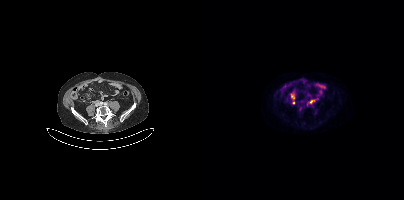
Coordinates are pixels of the whole 404×200 image, on the PET (right) panel. PSMA-avid tumor lesion bounding boxes:
| # | x0 | y0 | x1 | y1 |
|---|---|---|---|---|
| 1 | 310 | 100 | 315 | 102 |
Small PSMA-avid foci (2 to 4 PET voxels across) near (center x, center y): (292, 96); (293, 102); (300, 108).
Two-panel axial: CT | PSMA PET, 18F-PSMA tracer. Acquired on Siemens Biograph mCT Flow 20.